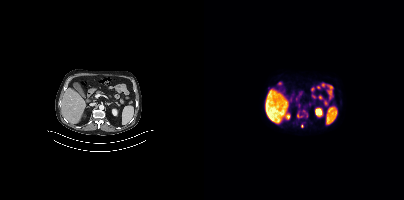
Coordinates are pixels of the whole 404×200 image, on the PET (right) panel. (showing 2 of 4 foci) Small PSMA-avid foci (2 to 4 PET voxels across) near (center x, center y): (298, 115) / (302, 126).